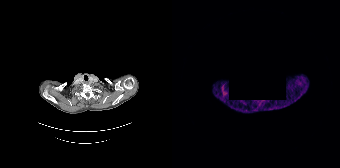
A rectangular privacy mask was applied before release.
No tumor lesions annotated on this slice.